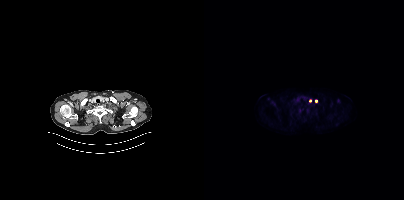
modality: PSMA PET/CT | tracer: 18F | view: axial
Only PSMA-avid lesion pieces thinner than 2 PET voxels on this slice (not listed).